Two-panel axial: CT | PSMA PET, 18F-PSMA tracer. Slice position z = -907 mm. PET matrix 200×200, 4.1 mm in-plane voxel size. A rectangle over the head was blacked out to remove identifiable facial features.
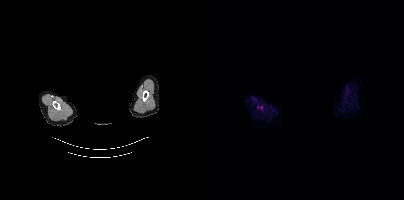
Negative for PSMA-avid disease on this slice.